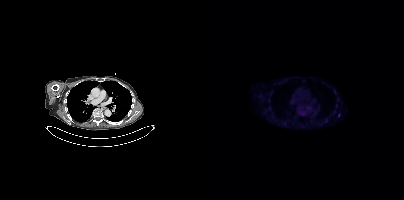
Paired axial CT (left) and PSMA PET (right), [18F]PSMA-1007 tracer. PET matrix 200×200, 4.1 mm in-plane voxel size. Coordinates are pixels of the whole 404×200 image, on the PET (right) panel. (showing 1 of 2 foci) Small PSMA-avid focus (2 to 4 PET voxels across) near (center x, center y): (339, 115).